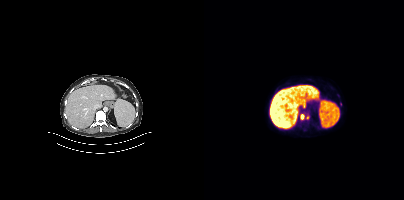
Findings: Coordinates are pixels of the whole 404×200 image, on the PET (right) panel. Small PSMA-avid foci (2 to 4 PET voxels across) near (center x, center y): (307, 117); (302, 116); (340, 104).
Technique: Left: CT. Right: PSMA PET, same axial level, 18F-PSMA tracer. acquired on Siemens Biograph mCT Flow 20. slice 229 of 413.